De-identified by setting a box covering the face to black before release. Two-panel axial: CT | PSMA PET, 18F tracer. PET matrix 200×200, 4.1 mm in-plane voxel size.
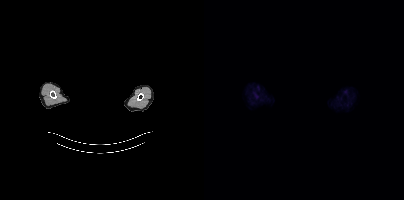
No tumor lesions annotated on this slice.